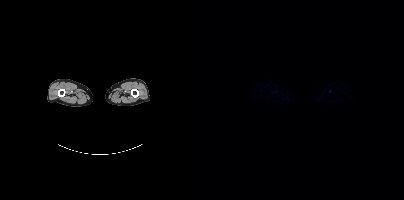
Technique: Two-panel axial: CT | PSMA PET, 18F tracer. acquired on Siemens Biograph mCT Flow 20. slice 13 of 508. PET matrix 200×200, 4.1 mm in-plane voxel size.
Findings: No tumor lesions annotated on this slice.